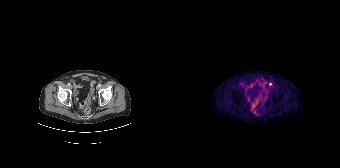
- Paired axial CT (left) and PSMA PET (right), 68Ga-PSMA tracer
- slice position z = -1504 mm
Findings: Coordinates are pixels of the whole 340×168 image, on the PET (right) panel. Small PSMA-avid focus (2 to 4 PET voxels across) near (center x, center y): (270, 83).